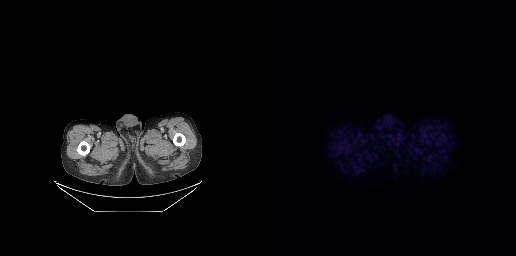
Technique: Two-panel axial: CT | PSMA PET, [18F]PSMA-1007 tracer. acquired on GE Discovery 690. slice position z = -817 mm. PET matrix 256×256, 2.7 mm in-plane voxel size.
Findings: No PSMA-avid tumor lesions on this slice.